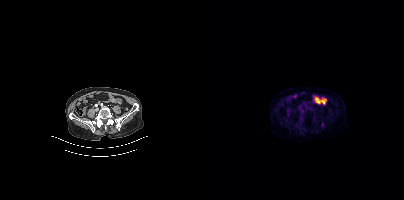
{"modality":"PSMA PET/CT","view":"axial","tracer":"18F","image_size":[404,200],"boxes_on":"pet_panel","coord_format":"x0,y0,x1,y1","lesion_bboxes":[],"small_foci_centers":[[322,123]]}